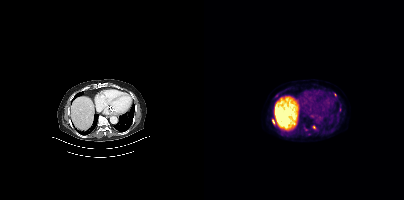
{"image_size":[404,200],"boxes_on":"pet_panel","coord_format":"x0,y0,x1,y1","partial":true,"lesion_bboxes":[],"small_foci_centers":[[276,95],[273,121],[314,127],[335,94]],"modality":"PSMA PET/CT","view":"axial","tracer":"[18F]PSMA-1007"}